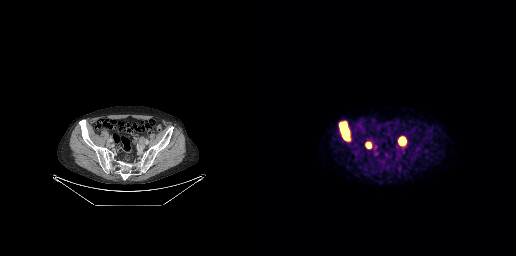
Coordinates are pixels of the whole 516×256 image, on the PET (right) panel. PSMA-avid tumor lesion bounding boxes (x0, y0)-(x1, y1): (340, 123)-(348, 139) | (399, 137)-(405, 144) | (367, 143)-(370, 147).